Two-panel axial: CT | PSMA PET, [18F]PSMA-1007 tracer. Slice 94 of 299. PET matrix 256×256, 2.7 mm in-plane voxel size.
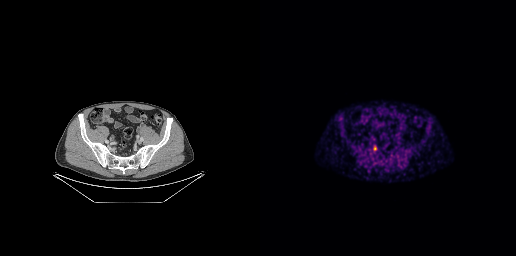
Coordinates are pixels of the whole 516×256 image, on the PET (right) panel. PSMA-avid tumor lesion bounding box (x1, y1, x2, y2): x1=373 y1=145 x2=377 y2=150.